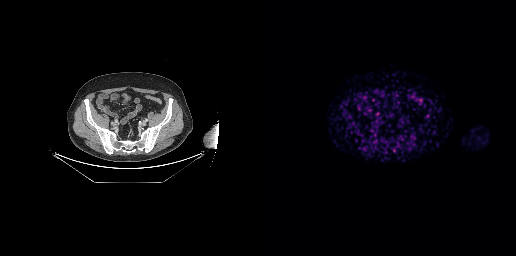
No tumor lesions annotated on this slice.
modality: PSMA PET/CT | tracer: 68Ga-PSMA | view: axial | PET matrix: 256×256